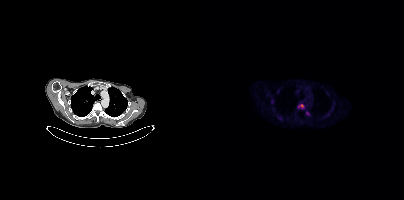
Coordinates are pixels of the whole 404×200 image, on the PET (right) panel. PSMA-avid tumor lesion bounding boxes (partial; 2 more foci not listed):
| # | x0 | y0 | x1 | y1 |
|---|---|---|---|---|
| 1 | 298 | 104 | 304 | 108 |
| 2 | 306 | 111 | 309 | 115 |
Two-panel axial: CT | PSMA PET, [18F]PSMA-1007 tracer. PET matrix 200×200, 4.1 mm in-plane voxel size.